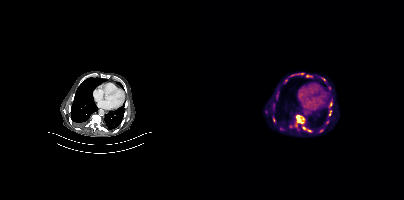
Coordinates are pixels of the whole 404×200 image, on the PET (right) panel. PSMA-avid tumor lesion bounding box (x0,y0,x1,y1): [296,115,304,123]. Small PSMA-avid foci (2 to 4 PET voxels across) near (center x, center y): (304, 128), (309, 130). Two-panel axial: CT | PSMA PET, 18F-PSMA tracer. PET matrix 200×200, 4.1 mm in-plane voxel size.